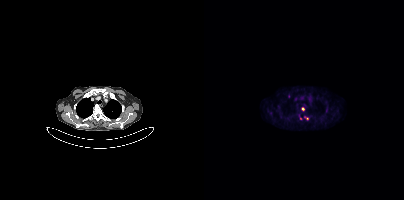
modality: PSMA PET/CT | tracer: [18F]PSMA-1007 | view: axial
Coordinates are pixels of the whole 404×200 image, on the PET (right) panel. PSMA-avid tumor lesion bounding box (x0,y0,x1,y1): [304,117,308,119]. Small PSMA-avid foci (2 to 4 PET voxels across) near (center x, center y): (303, 109), (300, 118).